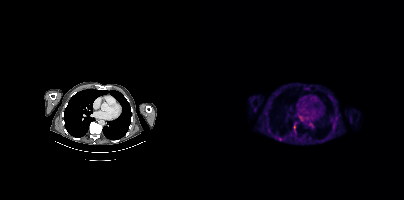
{"image_size":[404,200],"boxes_on":"pet_panel","coord_format":"x0,y0,x1,y1","partial":true,"lesion_bboxes":[],"small_foci_centers":[[294,127],[336,118]],"modality":"PSMA PET/CT","view":"axial","tracer":"18F-PSMA"}